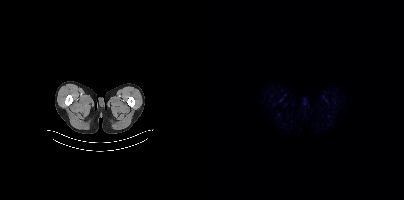
Negative for PSMA-avid disease on this slice. Paired axial CT (left) and PSMA PET (right), [18F]PSMA-1007 tracer. Slice position z = -938 mm. PET matrix 200×200, 4.1 mm in-plane voxel size.